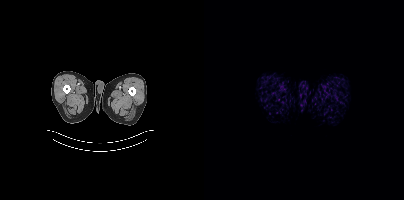
No tumor lesions annotated on this slice.